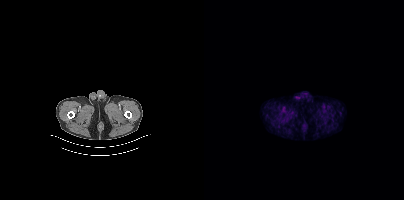
{"modality":"PSMA PET/CT","view":"axial","tracer":"[18F]PSMA-1007","image_size":[404,200],"boxes_on":"pet_panel","coord_format":"x0,y0,x1,y1","psma_avid_lesions":false}